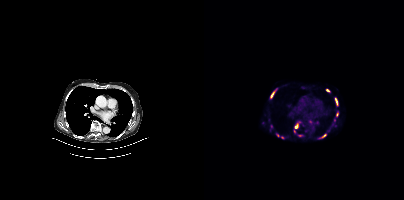
Coordinates are pixels of the whole 404×200 image, on the PET (right) panel. (showing 8 of 11 foci) PSMA-avid tumor lesion bounding boxes (x0,y0,x1,y1): [295,124,298,128]; [271,92,274,97]; [335,98,337,104]; [322,134,326,137]. Small PSMA-avid foci (2 to 4 PET voxels across) near (center x, center y): (328, 90); (300, 135); (282, 137); (294, 131).